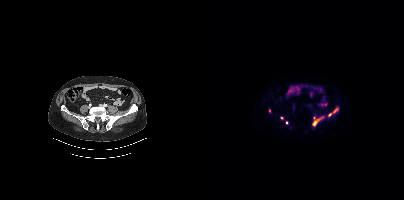
Coordinates are pixels of the whole 404×200 image, on the PET (right) panel. PSMA-avid tumor lesion bounding boxes (x0,y0,x1,y1): [312,116,324,125]; [333,108,338,112]. Small PSMA-avid foci (2 to 4 PET voxels across) near (center x, center y): (329, 114); (286, 122); (269, 110); (281, 117); (313, 117).